- Paired axial CT (left) and PSMA PET (right), 18F-PSMA tracer
- PET matrix 200×200, 4.1 mm in-plane voxel size
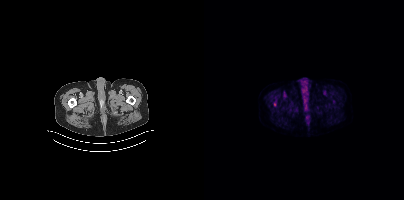
Findings: Coordinates are pixels of the whole 404×200 image, on the PET (right) panel. Small PSMA-avid focus (2 to 4 PET voxels across) near (center x, center y): (274, 104).